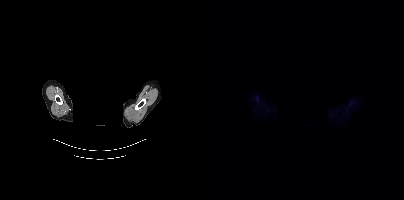
{"modality":"PSMA PET/CT","view":"axial","tracer":"[18F]PSMA-1007","image_size":[404,200],"boxes_on":"pet_panel","coord_format":"x0,y0,x1,y1","deidentification":"face masked with black rectangle","psma_avid_lesions":false}